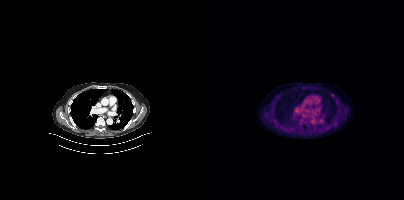
modality: PSMA PET/CT | tracer: 18F-PSMA | view: axial
Coordinates are pixels of the whole 404×200 image, on the PET (right) panel. Small PSMA-avid foci (2 to 4 PET voxels across) near (center x, center y): (327, 126), (332, 95).